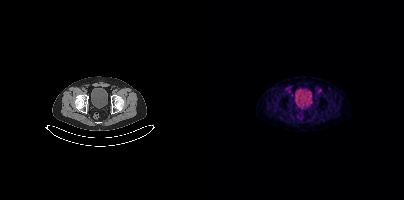
Two-panel axial: CT | PSMA PET, 18F-PSMA tracer. PET matrix 200×200, 4.1 mm in-plane voxel size. Only PSMA-avid lesion pieces thinner than 2 PET voxels on this slice (not listed).